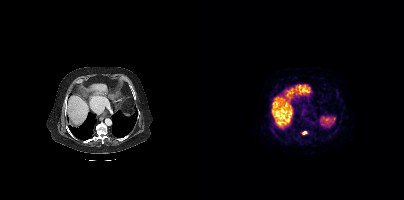
Coordinates are pixels of the whole 404×200 image, on the PET (right) panel. PSMA-avid tumor lesion bounding box (x0, y0)-(x1, y1): (302, 131)-(307, 134).